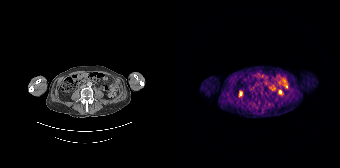
- Paired axial CT (left) and PSMA PET (right), 68Ga-PSMA tracer
- acquired on Siemens Biograph 64-4R TruePoint
- PET matrix 168×168, 4.1 mm in-plane voxel size
Findings: Negative for PSMA-avid disease on this slice.